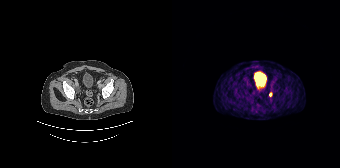
Coordinates are pixels of the whole 340×168 image, on the PET (right) panel. Small PSMA-avid focus (2 to 4 PET voxels across) near (center x, center y): (270, 94).